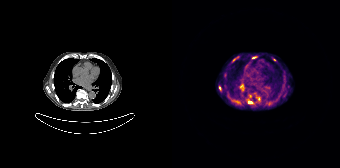
{"modality":"PSMA PET/CT","view":"axial","tracer":"68Ga","image_size":[340,168],"boxes_on":"pet_panel","coord_format":"x0,y0,x1,y1","partial":true,"lesion_bboxes":[[240,84,244,90],[233,99,239,104],[232,56,239,62],[248,101,252,103],[219,86,221,90]],"small_foci_centers":[[249,96],[274,59],[253,57]]}